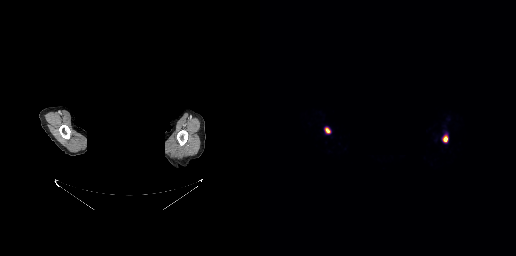
{"image_size":[516,256],"boxes_on":"pet_panel","coord_format":"x0,y0,x1,y1","lesion_bboxes":[[325,127,330,133],[443,136,447,141]],"deidentification":"face masked with black rectangle","modality":"PSMA PET/CT","view":"axial","tracer":"[68Ga]Ga-PSMA-11"}